Left: CT. Right: PSMA PET, same axial level, [18F]PSMA-1007 tracer. PET matrix 200×200, 4.1 mm in-plane voxel size.
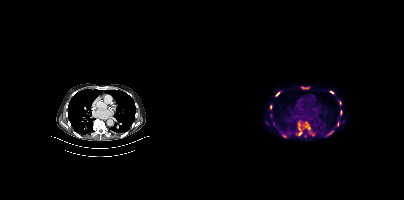
Coordinates are pixels of the whole 404×200 image, on the PET (right) panel. PSMA-avid tumor lesion bounding boxes (partial; 4 more foci not listed):
| # | x0 | y0 | x1 | y1 |
|---|---|---|---|---|
| 1 | 298 | 122 | 310 | 135 |
| 2 | 301 | 86 | 310 | 89 |
| 3 | 275 | 91 | 280 | 96 |
| 4 | 329 | 91 | 334 | 94 |
| 5 | 340 | 110 | 342 | 115 |
| 6 | 339 | 101 | 341 | 105 |
| 7 | 337 | 121 | 339 | 125 |
| 8 | 328 | 131 | 332 | 135 |
Small PSMA-avid foci (2 to 4 PET voxels across) near (center x, center y): (271, 106); (312, 134).